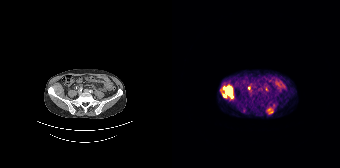
{"modality":"PSMA PET/CT","view":"axial","tracer":"68Ga","image_size":[340,168],"boxes_on":"pet_panel","coord_format":"x0,y0,x1,y1","partial":true,"lesion_bboxes":[[222,85,233,98],[267,108,273,113]],"small_foci_centers":[[249,88]]}